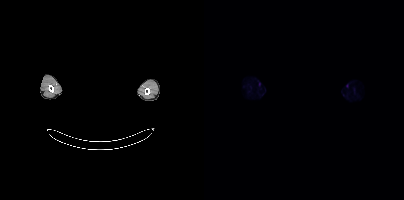
- Paired axial CT (left) and PSMA PET (right), [18F]PSMA-1007 tracer
- acquired on Siemens Biograph mCT Flow 20
- slice position z = -810 mm
- any black rectangle over the head is a privacy mask, not anatomy
Findings: Negative for PSMA-avid disease on this slice.